modality: PSMA PET/CT | tracer: [18F]PSMA-1007 | view: axial
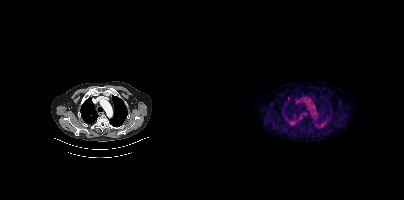
Negative for PSMA-avid disease on this slice.